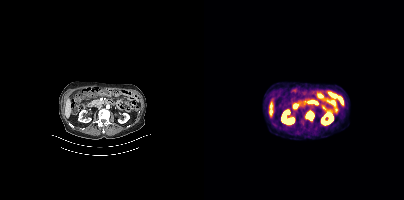
Coordinates are pixels of the whole 404×200 image, on the PET (right) panel. PSMA-avid tumor lesion bounding box (x1, y1, x2, y2): x1=307 y1=112 x2=313 y2=119.